- Two-panel axial: CT | PSMA PET, [18F]PSMA-1007 tracer
- acquired on Siemens Biograph mCT Flow 20
- PET matrix 200×200, 4.1 mm in-plane voxel size
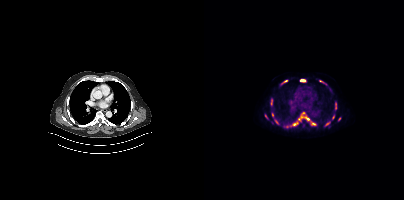
Findings: Coordinates are pixels of the whole 404×200 image, on the PET (right) panel. (showing 15 of 16 foci) PSMA-avid tumor lesion bounding boxes (x0, y0)-(x1, y1): (270, 99)-(272, 105) / (300, 79)-(305, 81) / (335, 103)-(336, 108) / (275, 120)-(278, 124) / (293, 123)-(297, 125) / (265, 114)-(267, 118) / (319, 80)-(323, 82). Small PSMA-avid foci (2 to 4 PET voxels across) near (center x, center y): (285, 81) / (333, 116) / (272, 114) / (313, 123) / (303, 112) / (299, 118) / (339, 118) / (327, 123).